Paired axial CT (left) and PSMA PET (right), 18F tracer. Acquired on Siemens Biograph mCT Flow 20. PET matrix 200×200, 4.1 mm in-plane voxel size.
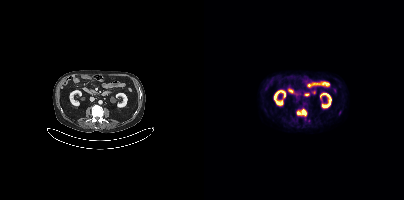
Coordinates are pixels of the whole 404×200 image, on the PET (right) panel. PSMA-avid tumor lesion bounding boxes:
| # | x0 | y0 | x1 | y1 |
|---|---|---|---|---|
| 1 | 297 | 109 | 306 | 115 |